- Paired axial CT (left) and PSMA PET (right), 18F-PSMA tracer
- slice position z = -1581 mm
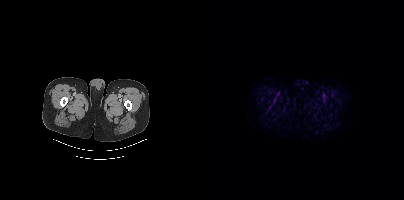
Findings: This slice has no annotated PSMA-avid lesion.